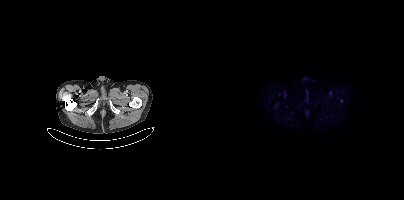
Two-panel axial: CT | PSMA PET, 18F tracer. Slice 34 of 429. PET matrix 200×200, 4.1 mm in-plane voxel size. Coordinates are pixels of the whole 404×200 image, on the PET (right) panel. Small PSMA-avid focus (2 to 4 PET voxels across) near (center x, center y): (341, 101).